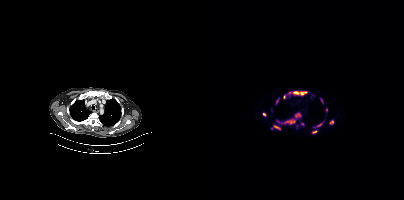
Coordinates are pixels of the whole 404×200 image, on the PET (right) panel. (showing 11 of 13 foci) PSMA-avid tumor lesion bounding boxes (x0,y0,x1,y1): [281,113,301,124]; [283,91,307,98]; [273,124,280,129]; [329,120,333,124]; [312,130,317,133]; [317,121,323,126]; [263,112,266,116]; [276,98,279,103]; [320,98,323,103]. Small PSMA-avid foci (2 to 4 PET voxels across) near (center x, center y): (326, 109); (302, 124).